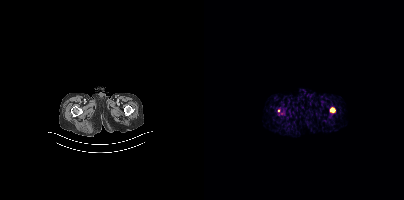
Coordinates are pixels of the whole 404×200 image, on the PET (right) panel. (showing 3 of 4 foci) PSMA-avid tumor lesion bounding box (x0, y0)-(x1, y1): (329, 107)-(335, 113). Small PSMA-avid foci (2 to 4 PET voxels across) near (center x, center y): (278, 110); (281, 113).